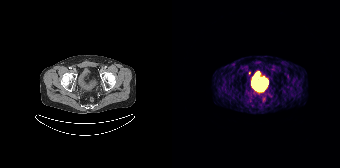
Coordinates are pixels of the whole 340×168 image, on the PET (right) panel. Small PSMA-avid focus (2 to 4 PET voxels across) near (center x, center y): (249, 72).